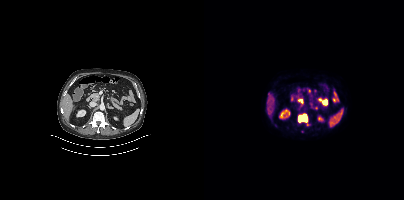
{"modality":"PSMA PET/CT","view":"axial","tracer":"18F","image_size":[404,200],"boxes_on":"pet_panel","coord_format":"x0,y0,x1,y1","partial":true,"lesion_bboxes":[[298,113,307,122]]}